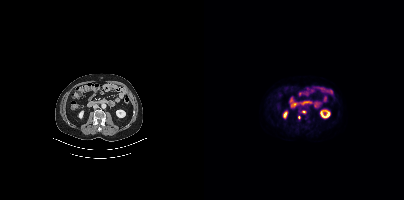
Findings: Coordinates are pixels of the whole 404×200 image, on the PET (right) panel. Small PSMA-avid foci (2 to 4 PET voxels across) near (center x, center y): (303, 111); (299, 117).
Technique: Two-panel axial: CT | PSMA PET, 18F-PSMA tracer. slice position z = -1302 mm. PET matrix 200×200, 4.1 mm in-plane voxel size.